modality: PSMA PET/CT | tracer: [18F]PSMA-1007 | view: axial | PET matrix: 200×200
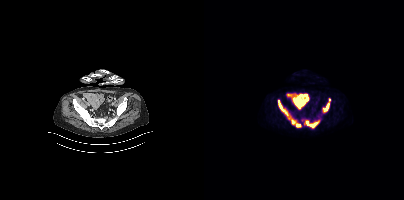
Coordinates are pixels of the whole 404×200 image, on the PET (right) panel. PSMA-avid tumor lesion bounding boxes (x0,y0,x1,y1): [278,100,295,124] [304,121,317,127] [323,103,329,111] [296,124,300,126]. Small PSMA-avid focus (2 to 4 PET voxels across) near (center x, center y): (329, 99).